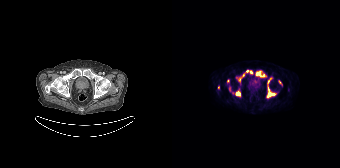
{"modality":"PSMA PET/CT","view":"axial","tracer":"18F","image_size":[340,168],"boxes_on":"pet_panel","coord_format":"x0,y0,x1,y1","partial":true,"lesion_bboxes":[[266,77,276,98],[228,85,240,96],[256,71,264,76],[239,78,241,84],[279,80,282,85]],"small_foci_centers":[[251,72],[247,71],[243,75],[227,80],[218,87]]}